Technique: Left: CT. Right: PSMA PET, same axial level, 18F-PSMA tracer. PET matrix 200×200, 4.1 mm in-plane voxel size.
Note: Head region blanked for anonymization (face removed).
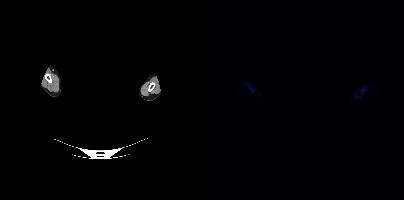
Findings: This slice has no annotated PSMA-avid lesion.